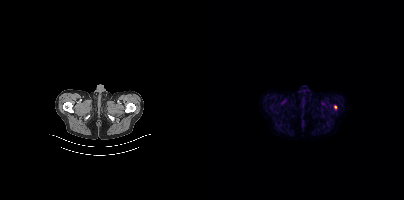
Coordinates are pixels of the whole 404×200 image, on the PET (right) panel. Small PSMA-avid focus (2 to 4 PET voxels across) near (center x, center y): (335, 107).